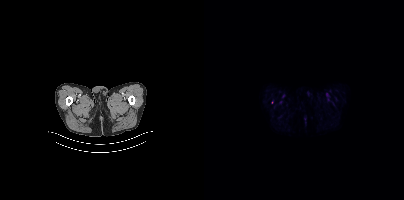
Coordinates are pixels of the whole 404×200 image, on the PET (right) panel. Small PSMA-avid focus (2 to 4 PET voxels across) near (center x, center y): (272, 102).